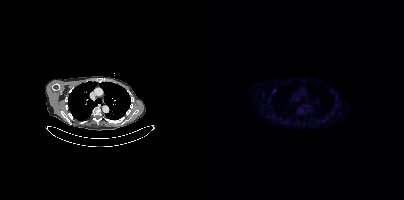
Findings: Coordinates are pixels of the whole 404×200 image, on the PET (right) panel. (showing 2 of 3 foci) Small PSMA-avid foci (2 to 4 PET voxels across) near (center x, center y): (301, 110), (274, 91).
- Paired axial CT (left) and PSMA PET (right), 18F-PSMA tracer
- acquired on Siemens Biograph mCT Flow 20